modality: PSMA PET/CT | tracer: [18F]PSMA-1007 | view: axial | PET matrix: 200×200
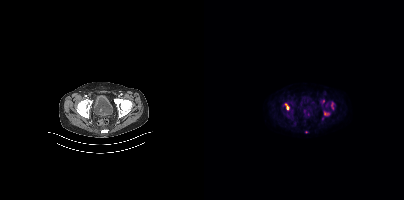
Coordinates are pixels of the whole 404×200 image, on the PET (right) panel. (showing 4 of 6 foci) PSMA-avid tumor lesion bounding boxes (x0,y0,x1,y1): [283,104,289,109] [324,112,328,115]. Small PSMA-avid foci (2 to 4 PET voxels across) near (center x, center y): (331, 104) (306, 131).